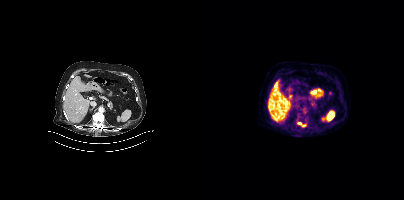
Technique: Two-panel axial: CT | PSMA PET, [18F]PSMA-1007 tracer. PET matrix 200×200, 4.1 mm in-plane voxel size.
Findings: Coordinates are pixels of the whole 404×200 image, on the PET (right) panel. PSMA-avid tumor lesion bounding box (x0,y0,x1,y1): [298,122,306,127].